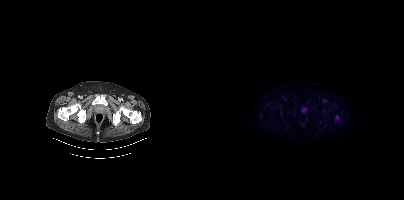
Findings: Coordinates are pixels of the whole 404×200 image, on the PET (right) panel. (showing 1 of 2 foci) Small PSMA-avid focus (2 to 4 PET voxels across) near (center x, center y): (336, 117).
- Paired axial CT (left) and PSMA PET (right), [18F]PSMA-1007 tracer
- acquired on Siemens Biograph mCT Flow 20
- slice position z = -1440 mm